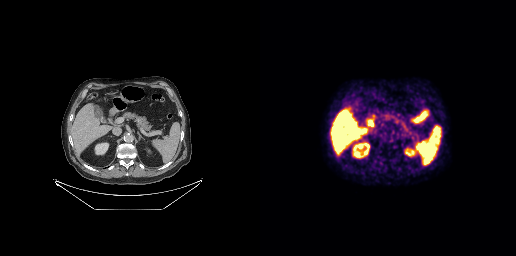
{"modality":"PSMA PET/CT","view":"axial","tracer":"18F-PSMA","image_size":[516,256],"boxes_on":"pet_panel","coord_format":"x0,y0,x1,y1","psma_avid_lesions":false}